Left: CT. Right: PSMA PET, same axial level, [18F]PSMA-1007 tracer. Acquired on GE Discovery 690. Slice position z = -401 mm.
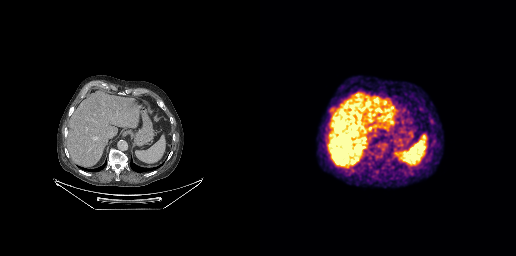
Coordinates are pixels of the whole 516×256 image, on the PET (right) panel. Small PSMA-avid focus (2 to 4 PET voxels across) near (center x, center y): (330, 108).